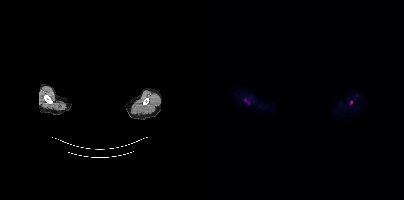
{"modality":"PSMA PET/CT","view":"axial","tracer":"18F-PSMA","image_size":[404,200],"boxes_on":"pet_panel","coord_format":"x0,y0,x1,y1","redaction":"head region blacked out before release","lesion_bboxes":[[244,98,249,103]],"small_foci_centers":[[351,102]]}